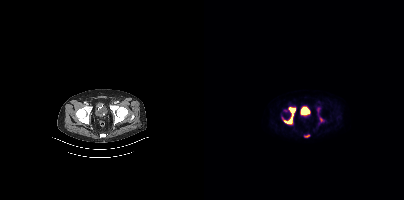
- Two-panel axial: CT | PSMA PET, 18F tracer
- slice position z = -258 mm
- PET matrix 200×200, 4.1 mm in-plane voxel size
Findings: Coordinates are pixels of the whole 404×200 image, on the PET (right) panel. PSMA-avid tumor lesion bounding box (x0, y0)-(x1, y1): (284, 107)-(295, 124). Small PSMA-avid foci (2 to 4 PET voxels across) near (center x, center y): (321, 119); (307, 135).